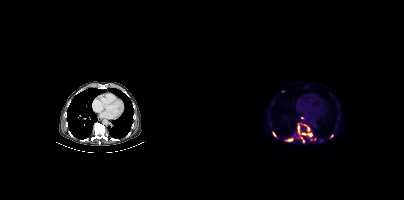
{"modality":"PSMA PET/CT","view":"axial","tracer":"[18F]PSMA-1007","image_size":[404,200],"boxes_on":"pet_panel","coord_format":"x0,y0,x1,y1","partial":true,"lesion_bboxes":[[298,123,305,138],[301,123,309,130],[307,133,311,136],[286,139,292,141],[312,138,316,140],[273,132,275,136]],"small_foci_centers":[[283,91],[331,136],[303,141]]}